Technique: Left: CT. Right: PSMA PET, same axial level, 18F-PSMA tracer. slice 261 of 411. PET matrix 200×200, 4.1 mm in-plane voxel size.
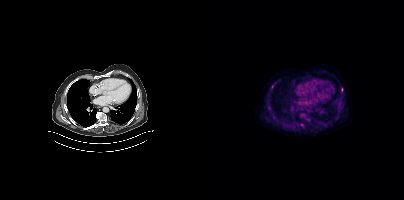
Findings: Coordinates are pixels of the whole 404×200 image, on the PET (right) panel. (showing 3 of 4 foci) Small PSMA-avid foci (2 to 4 PET voxels across) near (center x, center y): (272, 86); (341, 89); (308, 119).